Left: CT. Right: PSMA PET, same axial level, [18F]PSMA-1007 tracer.
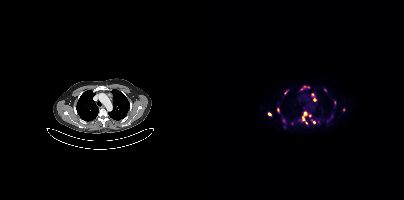
Coordinates are pixels of the whole 404×200 image, on the PET (right) panel. PSMA-avid tumor lesion bounding boxes (partial; 3 more foci not listed):
| # | x0 | y0 | x1 | y1 |
|---|---|---|---|---|
| 1 | 302 | 112 | 306 | 120 |
| 2 | 311 | 120 | 315 | 123 |
| 3 | 301 | 86 | 306 | 89 |
Small PSMA-avid foci (2 to 4 PET voxels across) near (center x, center y): (312, 94); (283, 120); (269, 114); (335, 102); (325, 89); (285, 91); (278, 109); (343, 109); (314, 99); (310, 115); (306, 122).